- Two-panel axial: CT | PSMA PET, 18F-PSMA tracer
- acquired on Siemens Biograph mCT Flow 20
- slice position z = -488 mm
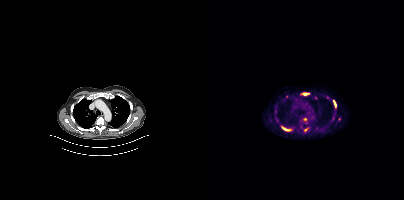
Findings: Coordinates are pixels of the whole 404×200 image, on the PET (right) panel. (showing 6 of 7 foci) PSMA-avid tumor lesion bounding boxes (x0, y0)-(x1, y1): (281, 126)-(291, 131) | (301, 92)-(309, 95) | (333, 100)-(336, 107) | (304, 128)-(308, 131). Small PSMA-avid foci (2 to 4 PET voxels across) near (center x, center y): (304, 119) | (286, 96).